Two-panel axial: CT | PSMA PET, 68Ga tracer. Slice 102 of 385.
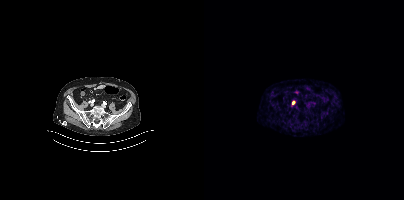
Coordinates are pixels of the whole 404×200 image, on the PET (right) panel. Small PSMA-avid focus (2 to 4 PET voxels across) near (center x, center y): (293, 102).